- Two-panel axial: CT | PSMA PET, 18F-PSMA tracer
- a rectangular region was set to black for de-identification
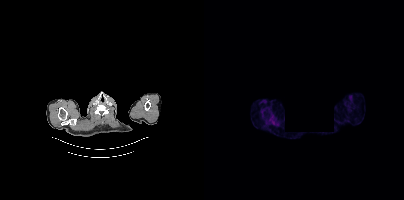
Findings: Coordinates are pixels of the whole 404×200 image, on the PET (right) panel. Small PSMA-avid focus (2 to 4 PET voxels across) near (center x, center y): (264, 109).